Technique: Left: CT. Right: PSMA PET, same axial level, 18F-PSMA tracer. PET matrix 200×200, 4.1 mm in-plane voxel size.
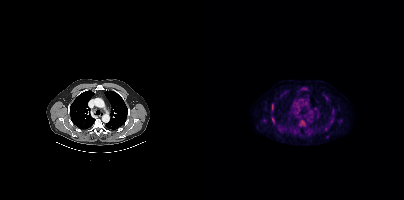
Findings: Coordinates are pixels of the whole 404×200 image, on the PET (right) panel. (showing 2 of 4 foci) Small PSMA-avid foci (2 to 4 PET voxels across) near (center x, center y): (272, 108) | (272, 119).